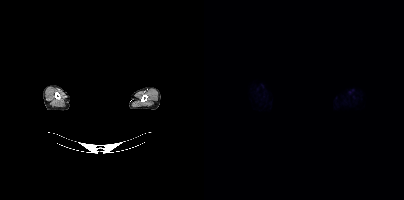
Findings: No tumor lesions annotated on this slice.
Technique: Paired axial CT (left) and PSMA PET (right), 18F-PSMA tracer. slice position z = -754 mm. PET matrix 200×200, 4.1 mm in-plane voxel size.
Note: A rectangle over the head was blacked out to remove identifiable facial features.